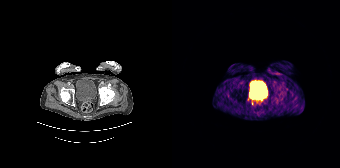
Two-panel axial: CT | PSMA PET, [68Ga]Ga-PSMA-11 tracer. Slice position z = -664 mm. PET matrix 168×168, 4.1 mm in-plane voxel size. Coordinates are pixels of the whole 340×168 image, on the PET (right) panel. Small PSMA-avid foci (2 to 4 PET voxels across) near (center x, center y): (252, 103) | (262, 98).